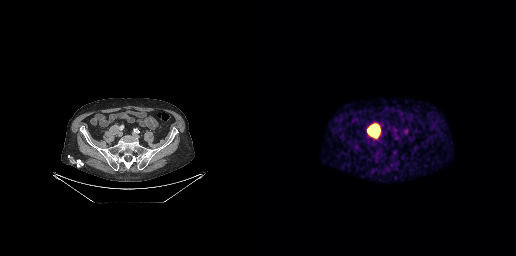
Findings: Coordinates are pixels of the whole 516×256 image, on the PET (right) panel. PSMA-avid tumor lesion bounding box (x0, y0)-(x1, y1): (369, 126)-(378, 134).
- Two-panel axial: CT | PSMA PET, 68Ga-PSMA tracer
- slice position z = -700 mm